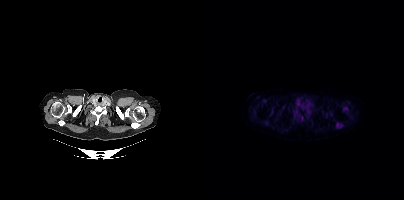
- Left: CT. Right: PSMA PET, same axial level, [18F]PSMA-1007 tracer
- slice position z = -757 mm
- PET matrix 200×200, 4.1 mm in-plane voxel size
Findings: Coordinates are pixels of the whole 404×200 image, on the PET (right) panel. PSMA-avid tumor lesion bounding box (x0,y0,x1,y1): [336,122,343,128]. Small PSMA-avid foci (2 to 4 PET voxels across) near (center x, center y): (303, 106) (345, 108) (301, 119) (309, 115).